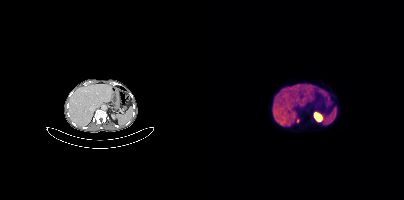
{"modality":"PSMA PET/CT","view":"axial","tracer":"68Ga-PSMA","image_size":[404,200],"boxes_on":"pet_panel","coord_format":"x0,y0,x1,y1","lesion_bboxes":[],"small_foci_centers":[[297,120]]}